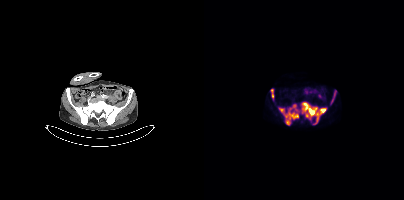
Left: CT. Right: PSMA PET, same axial level, [18F]PSMA-1007 tracer. Slice position z = -1380 mm. PET matrix 200×200, 4.1 mm in-plane voxel size. Coordinates are pixels of the whole 404×200 image, on the PET (right) panel. (showing 4 of 5 foci) PSMA-avid tumor lesion bounding boxes (x0,y0,x1,y1): [302,102,326,123] [278,104,298,124] [271,89,274,100] [331,90,336,104].